Technique: Paired axial CT (left) and PSMA PET (right), 18F-PSMA tracer. acquired on Siemens Biograph 64-4R TruePoint. PET matrix 168×168, 4.1 mm in-plane voxel size.
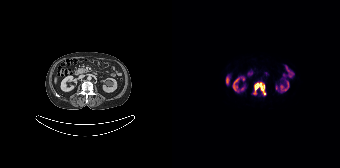
Findings: Coordinates are pixels of the whole 340×168 image, on the PET (right) panel. PSMA-avid tumor lesion bounding box (x0, y0)-(x1, y1): (252, 81)-(266, 95).